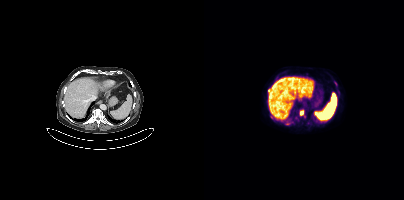
Technique: Left: CT. Right: PSMA PET, same axial level, 18F tracer.
Findings: Coordinates are pixels of the whole 404×200 image, on the PET (right) panel. (showing 2 of 5 foci) PSMA-avid tumor lesion bounding boxes (x0, y0)-(x1, y1): (300, 110)-(303, 115); (334, 81)-(337, 85).